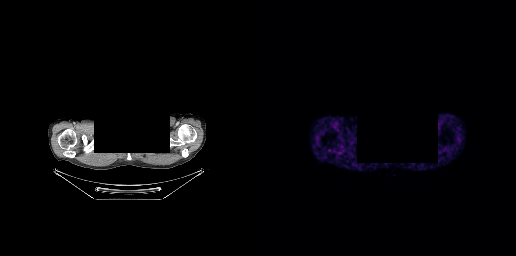
Findings: No tumor lesions annotated on this slice.
Technique: Two-panel axial: CT | PSMA PET, 68Ga tracer.
Note: Privacy masking over the head, with the pixels inside a rectangle set to black.